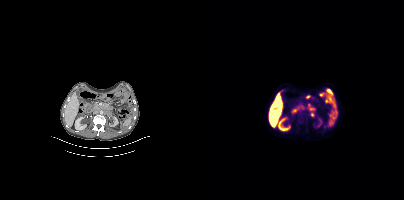
Coordinates are pixels of the whole 404×200 image, on the PET (right) panel. (showing 1 of 2 foci) PSMA-avid tumor lesion bounding box (x1, y1, x2, y2): x1=309 y1=108 x2=314 y2=116.
modality: PSMA PET/CT | tracer: 18F-PSMA | view: axial | PET matrix: 200×200